modality: PSMA PET/CT | tracer: 18F | view: axial
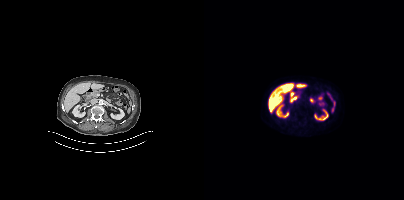
No PSMA-avid tumor lesions on this slice.